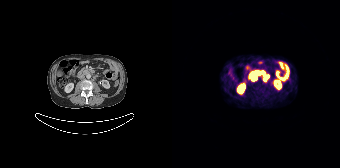
Left: CT. Right: PSMA PET, same axial level, 68Ga tracer. Acquired on Siemens Biograph 64-4R TruePoint.
Coordinates are pixels of the whole 340×168 image, on the PET (right) panel. PSMA-avid tumor lesion bounding boxes:
| # | x0 | y0 | x1 | y1 |
|---|---|---|---|---|
| 1 | 252 | 71 | 259 | 80 |
| 2 | 264 | 75 | 268 | 81 |